- Left: CT. Right: PSMA PET, same axial level, 18F tracer
- slice 240 of 407
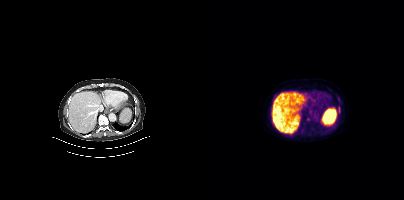
Findings: Coordinates are pixels of the whole 404×200 image, on the PET (right) panel. (showing 1 of 2 foci) Small PSMA-avid focus (2 to 4 PET voxels across) near (center x, center y): (339, 110).